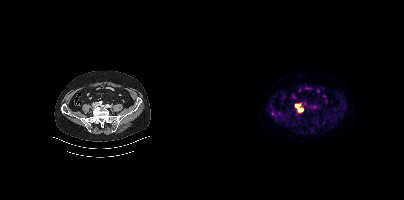
Coordinates are pixels of the whole 404×200 image, on the PET (right) panel. PSMA-avid tumor lesion bounding boxes (x1, y1, x2, y2): x1=295 y1=104 x2=300 y2=107 | x1=298 y1=108 x2=303 y2=110.